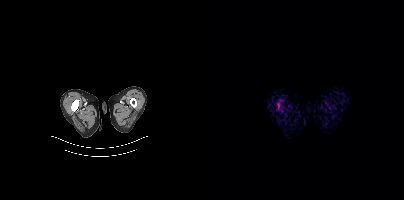
{"modality":"PSMA PET/CT","view":"axial","tracer":"[18F]PSMA-1007","image_size":[404,200],"boxes_on":"pet_panel","coord_format":"x0,y0,x1,y1","lesion_bboxes":[[277,103,279,109]]}